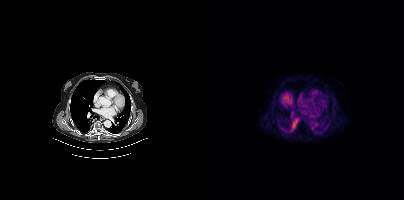
{"modality":"PSMA PET/CT","view":"axial","tracer":"[18F]PSMA-1007","image_size":[404,200],"boxes_on":"pet_panel","coord_format":"x0,y0,x1,y1","psma_avid_lesions":false}